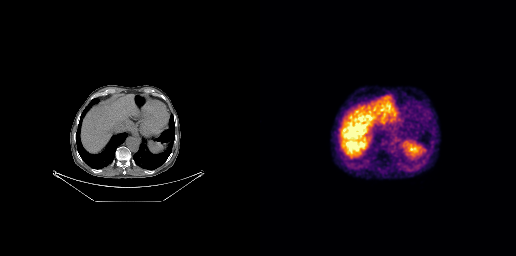
Negative for PSMA-avid disease on this slice.